Technique: Left: CT. Right: PSMA PET, same axial level, 18F-PSMA tracer. PET matrix 200×200, 4.1 mm in-plane voxel size.
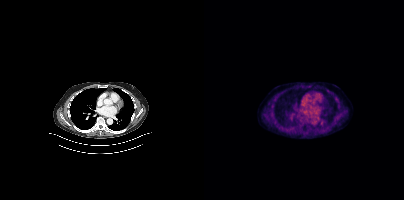
Findings: Negative for PSMA-avid disease on this slice.